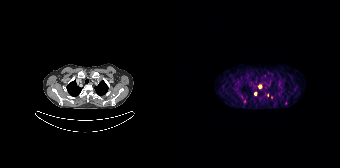
Findings: Coordinates are pixels of the whole 340×168 image, on the PET (right) panel. (showing 3 of 5 foci) Small PSMA-avid foci (2 to 4 PET voxels across) near (center x, center y): (260, 86) | (255, 93) | (244, 101).
Technique: Left: CT. Right: PSMA PET, same axial level, 68Ga tracer. acquired on Siemens Biograph 64-4R TruePoint. slice position z = -834 mm.